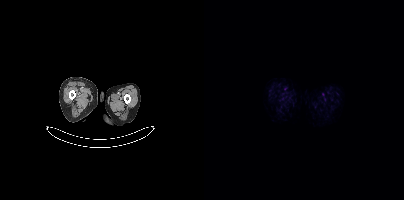
Paired axial CT (left) and PSMA PET (right), 18F-PSMA tracer. Slice position z = -902 mm. PET matrix 200×200, 4.1 mm in-plane voxel size. No PSMA-avid tumor lesions on this slice.